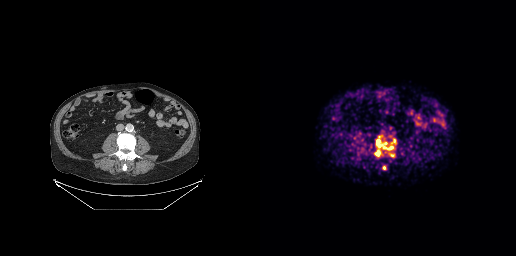
modality: PSMA PET/CT | tracer: 68Ga | view: axial | PET matrix: 256×256
Coordinates are pixels of the whole 516×256 image, on the PET (right) panel. PSMA-avid tumor lesion bounding boxes (x1, y1, x2, y2): x1=375 y1=135 x2=395 y2=155 / x1=382 y1=166 x2=386 y2=169 / x1=390 y1=154 x2=394 y2=155.